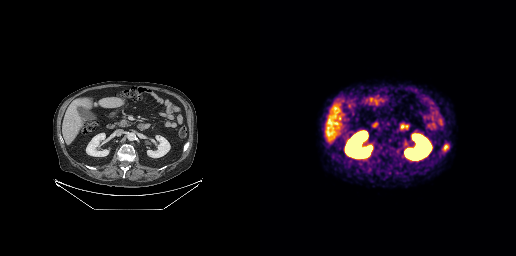
No PSMA-avid tumor lesions on this slice.
modality: PSMA PET/CT | tracer: 68Ga | view: axial | PET matrix: 256×256